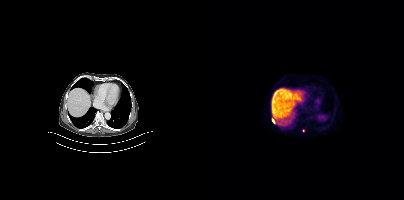
Paired axial CT (left) and PSMA PET (right), [18F]PSMA-1007 tracer. Slice position z = -1222 mm. PET matrix 200×200, 4.1 mm in-plane voxel size.
Coordinates are pixels of the whole 404×200 image, on the PET (right) panel. PSMA-avid tumor lesion bounding boxes:
| # | x0 | y0 | x1 | y1 |
|---|---|---|---|---|
| 1 | 272 | 119 | 277 | 124 |
Small PSMA-avid focus (2 to 4 PET voxels across) near (center x, center y): (303, 130).